Left: CT. Right: PSMA PET, same axial level, 18F tracer. Slice 48 of 165.
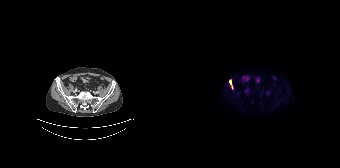
Coordinates are pixels of the whole 340×168 image, on the PET (right) panel. PSMA-avid tumor lesion bounding boxes:
| # | x0 | y0 | x1 | y1 |
|---|---|---|---|---|
| 1 | 229 | 79 | 233 | 88 |